- Left: CT. Right: PSMA PET, same axial level, 18F-PSMA tracer
- slice position z = -275 mm
- PET matrix 200×200, 4.1 mm in-plane voxel size
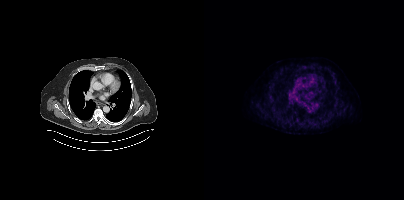
Findings: No PSMA-avid tumor lesions on this slice.